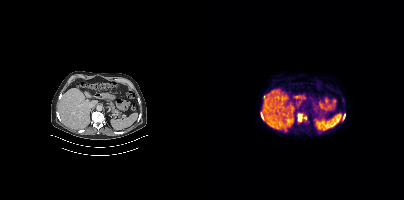
Findings: Coordinates are pixels of the whole 404×200 image, on the PET (right) panel. PSMA-avid tumor lesion bounding box (x0,y0,x1,y1): [298,114,302,121]. Small PSMA-avid focus (2 to 4 PET voxels across) near (center x, center y): (305, 117).
- Paired axial CT (left) and PSMA PET (right), 18F-PSMA tracer
- acquired on Siemens Biograph mCT Flow 20